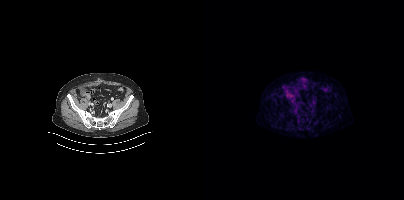
Findings: Negative for PSMA-avid disease on this slice.
Technique: Paired axial CT (left) and PSMA PET (right), [68Ga]Ga-PSMA-11 tracer. PET matrix 200×200, 4.1 mm in-plane voxel size.